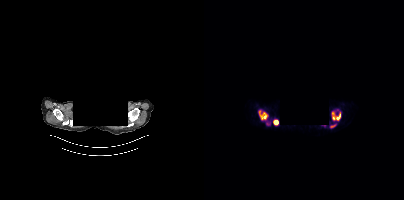
{"modality":"PSMA PET/CT","view":"axial","tracer":"68Ga-PSMA","image_size":[404,200],"boxes_on":"pet_panel","coord_format":"x0,y0,x1,y1","lesion_bboxes":[[332,109,340,120],[258,110,267,119],[274,120,278,124],[267,121,271,125],[330,124,335,128]],"redaction":"face masked with black rectangle"}